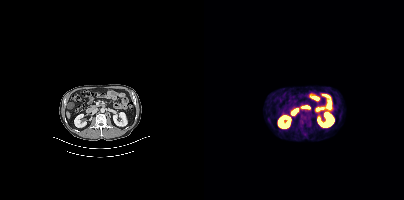
Paired axial CT (left) and PSMA PET (right), 18F tracer. Acquired on Siemens Biograph mCT Flow 20. Slice position z = -290 mm.
Coordinates are pixels of the whole 404×200 image, on the PET (right) panel. PSMA-avid tumor lesion bounding boxes:
| # | x0 | y0 | x1 | y1 |
|---|---|---|---|---|
| 1 | 299 | 115 | 311 | 127 |